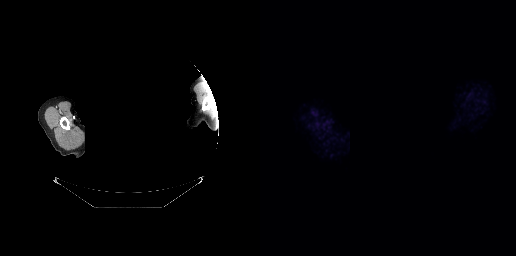
{"modality":"PSMA PET/CT","view":"axial","tracer":"[68Ga]Ga-PSMA-11","image_size":[516,256],"boxes_on":"pet_panel","coord_format":"x0,y0,x1,y1","de-identification":"head region blanked (face removed)","psma_avid_lesions":false}